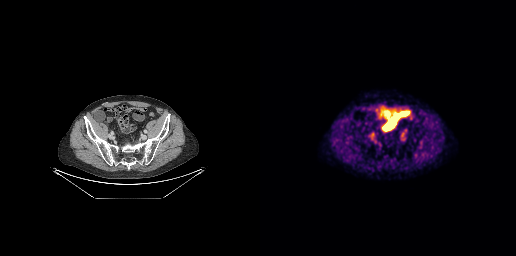
Findings: No PSMA-avid tumor lesions on this slice.
Technique: Paired axial CT (left) and PSMA PET (right), [18F]PSMA-1007 tracer. acquired on GE Discovery 690. PET matrix 256×256, 2.7 mm in-plane voxel size.